Two-panel axial: CT | PSMA PET, [18F]PSMA-1007 tracer. Slice position z = -676 mm. PET matrix 200×200, 4.1 mm in-plane voxel size.
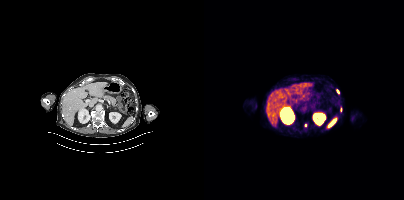
Coordinates are pixels of the whole 404×200 image, on the PET (right) panel. (showing 2 of 3 foci) Small PSMA-avid foci (2 to 4 PET voxels across) near (center x, center y): (338, 91) / (305, 125).